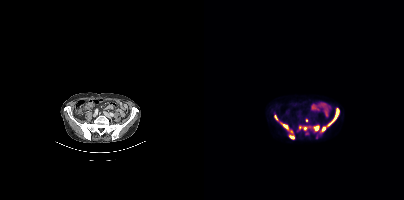
Coordinates are pixels of the whole 404×200 image, on the PET (right) panel. PSMA-avid tumor lesion bounding boxes (x0, y0)-(x1, y1): (328, 108)-(338, 125) / (283, 124)-(293, 133) / (314, 125)-(319, 130) / (320, 127)-(325, 132) / (289, 135)-(294, 138) / (274, 115)-(278, 120). Small PSMA-avid foci (2 to 4 PET voxels across) near (center x, center y): (305, 128) / (306, 133) / (306, 120) / (281, 123) / (299, 127).